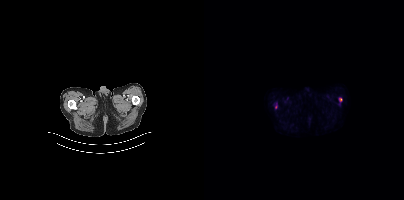
Technique: Left: CT. Right: PSMA PET, same axial level, 18F-PSMA tracer. slice 36 of 413. PET matrix 200×200, 4.1 mm in-plane voxel size.
Findings: Coordinates are pixels of the whole 404×200 image, on the PET (right) panel. Small PSMA-avid foci (2 to 4 PET voxels across) near (center x, center y): (340, 99) / (275, 107).